Left: CT. Right: PSMA PET, same axial level, 18F tracer. Acquired on GE Discovery 690. PET matrix 256×256, 2.7 mm in-plane voxel size.
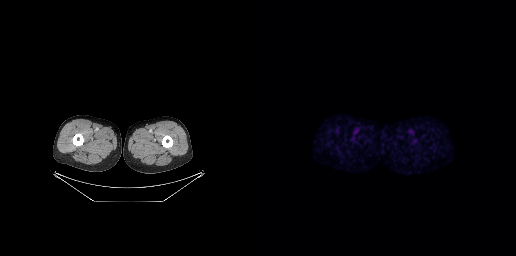
No PSMA-avid tumor lesions on this slice.